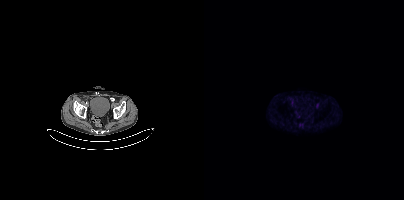
{"image_size":[404,200],"boxes_on":"pet_panel","coord_format":"x0,y0,x1,y1","psma_avid_lesions":false,"modality":"PSMA PET/CT","view":"axial","tracer":"[18F]PSMA-1007"}